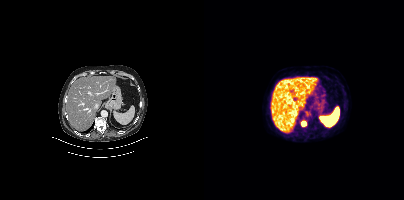
Left: CT. Right: PSMA PET, same axial level, [18F]PSMA-1007 tracer. Acquired on Siemens Biograph mCT Flow 20. Slice 259 of 454.
Coordinates are pixels of the whole 404×200 image, on the PET (right) panel. PSMA-avid tumor lesion bounding boxes:
| # | x0 | y0 | x1 | y1 |
|---|---|---|---|---|
| 1 | 301 | 121 | 306 | 126 |